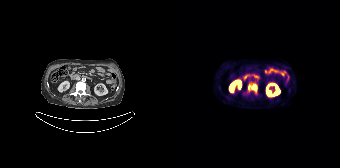
{"modality":"PSMA PET/CT","view":"axial","tracer":"[68Ga]Ga-PSMA-11","image_size":[340,168],"boxes_on":"pet_panel","coord_format":"x0,y0,x1,y1","lesion_bboxes":[[248,82,257,94]]}